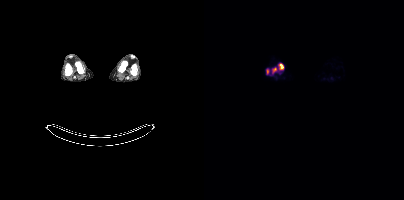
Coordinates are pixels of the whole 404×200 image, on the PET (right) panel. (showing 1 of 2 foci) PSMA-avid tumor lesion bounding box (x0,y0,x1,y1): [280,64,283,68].